Paired axial CT (left) and PSMA PET (right), 18F tracer. PET matrix 200×200, 4.1 mm in-plane voxel size.
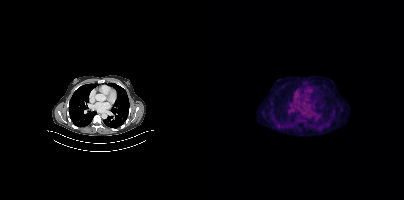
No PSMA-avid tumor lesions on this slice.